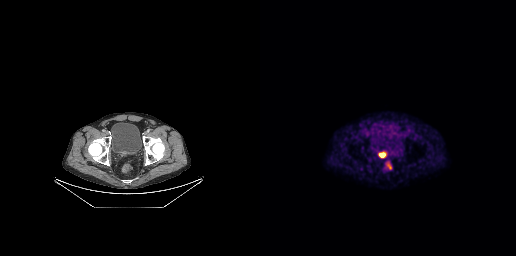
Paired axial CT (left) and PSMA PET (right), 18F tracer. Acquired on GE Discovery 690. Slice 69 of 263.
Coordinates are pixels of the whole 516×256 image, on the PET (right) panel. PSMA-avid tumor lesion bounding boxes:
| # | x0 | y0 | x1 | y1 |
|---|---|---|---|---|
| 1 | 379 | 153 | 385 | 157 |
| 2 | 388 | 164 | 391 | 168 |